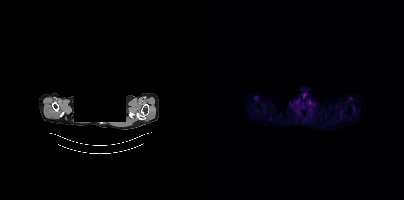
No tumor lesions annotated on this slice. Two-panel axial: CT | PSMA PET, [18F]PSMA-1007 tracer. Slice 366 of 423. PET matrix 200×200, 4.1 mm in-plane voxel size. A rectangle over the head was blacked out to remove identifiable facial features.